- Paired axial CT (left) and PSMA PET (right), 18F-PSMA tracer
- slice position z = -954 mm
- PET matrix 200×200, 4.1 mm in-plane voxel size
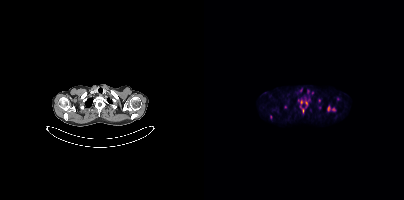
Findings: Coordinates are pixels of the whole 404×200 image, on the PET (right) panel. (showing 6 of 7 foci) PSMA-avid tumor lesion bounding boxes (x0,y0,x1,y1): [298,98,309,113]; [327,105,335,111]. Small PSMA-avid foci (2 to 4 PET voxels across) near (center x, center y): (319, 100); (285, 107); (270, 117); (319, 107).